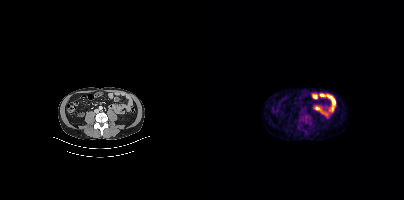
- Paired axial CT (left) and PSMA PET (right), [18F]PSMA-1007 tracer
- slice position z = -370 mm
Findings: Coordinates are pixels of the whole 404×200 image, on the PET (right) panel. PSMA-avid tumor lesion bounding box (x0, y0)-(x1, y1): (300, 112)-(311, 124).